Left: CT. Right: PSMA PET, same axial level, [18F]PSMA-1007 tracer.
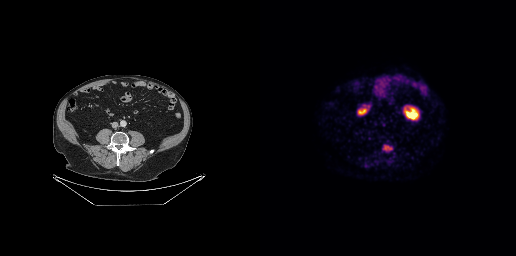
Coordinates are pixels of the whole 516×256 image, on the PET (right) panel. PSMA-avid tumor lesion bounding box (x0, y0)-(x1, y1): (382, 144)-(392, 152).